- Left: CT. Right: PSMA PET, same axial level, [68Ga]Ga-PSMA-11 tracer
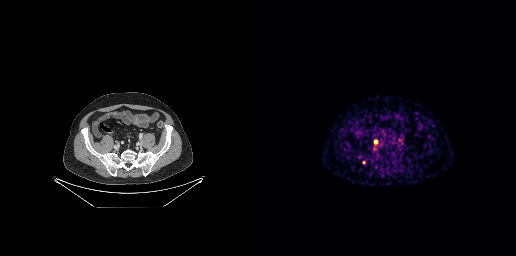
Findings: Coordinates are pixels of the whole 516×256 image, on the PET (right) panel. PSMA-avid tumor lesion bounding box (x1, y1, x2, y2): x1=374 y1=140 x2=377 y2=144. Small PSMA-avid focus (2 to 4 PET voxels across) near (center x, center y): (363, 162).